Two-panel axial: CT | PSMA PET, [18F]PSMA-1007 tracer.
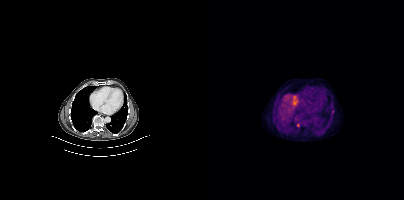
Coordinates are pixels of the whole 404×200 image, on the PET (right) panel. Small PSMA-avid foci (2 to 4 PET voxels across) near (center x, center y): (298, 124); (332, 111).